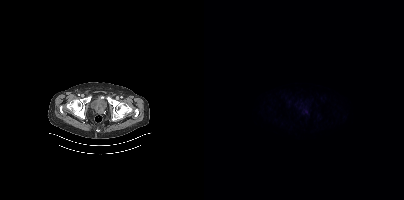
Negative for PSMA-avid disease on this slice.